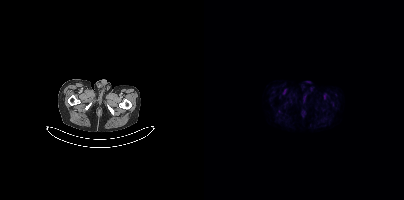
modality: PSMA PET/CT | tracer: [18F]PSMA-1007 | view: axial | PET matrix: 200×200
No tumor lesions annotated on this slice.